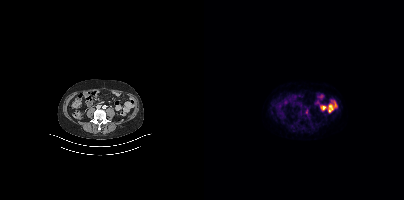
Only PSMA-avid lesion pieces thinner than 2 PET voxels on this slice (not listed). Paired axial CT (left) and PSMA PET (right), 18F-PSMA tracer. PET matrix 200×200, 4.1 mm in-plane voxel size.